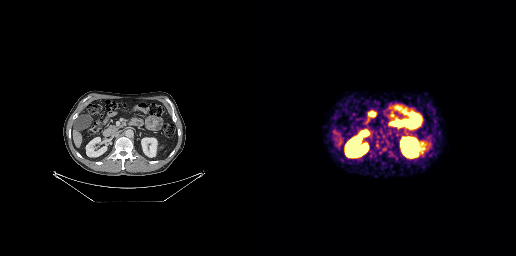
Two-panel axial: CT | PSMA PET, 18F tracer. Acquired on GE Discovery 690.
Coordinates are pixels of the whole 516×256 image, on the PET (right) panel. PSMA-avid tumor lesion bounding boxes:
| # | x0 | y0 | x1 | y1 |
|---|---|---|---|---|
| 1 | 375 | 143 | 380 | 148 |
| 2 | 389 | 152 | 394 | 157 |